deidentification: rectangular block over head set to black | modality: PSMA PET/CT | tracer: 18F | view: axial
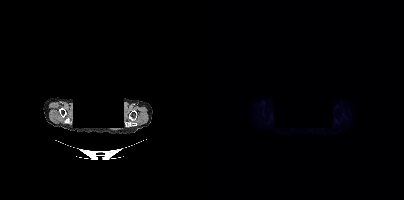
No tumor lesions annotated on this slice.